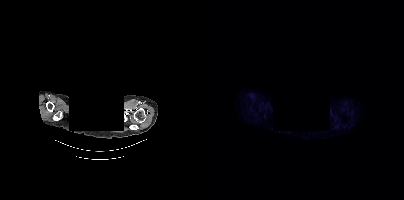
A rectangular block over the head has been blanked out for de-identification. Left: CT. Right: PSMA PET, same axial level, [18F]PSMA-1007 tracer. Acquired on Siemens Biograph mCT Flow 20. Slice position z = -303 mm. No tumor lesions annotated on this slice.